- Paired axial CT (left) and PSMA PET (right), 18F tracer
- PET matrix 200×200, 4.1 mm in-plane voxel size
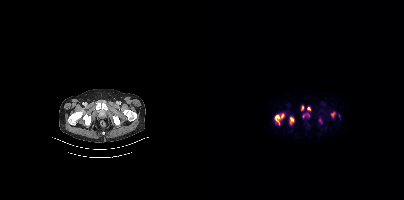
Findings: Coordinates are pixels of the whole 404×200 image, on the PET (right) panel. (showing 6 of 8 foci) PSMA-avid tumor lesion bounding boxes (x0, y0)-(x1, y1): (275, 115)-(279, 124); (290, 117)-(294, 124). Small PSMA-avid foci (2 to 4 PET voxels across) near (center x, center y): (282, 115); (309, 108); (302, 107); (319, 120).